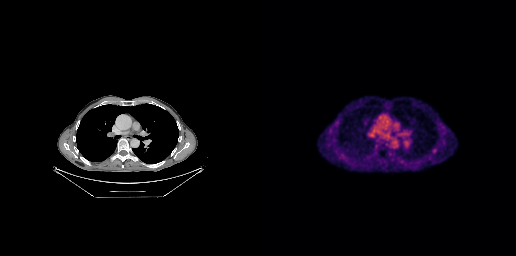
Findings: Coordinates are pixels of the whole 516×256 image, on the PET (right) panel. PSMA-avid tumor lesion bounding box (x0, y0)-(x1, y1): (431, 148)-(435, 152).
Technique: Two-panel axial: CT | PSMA PET, [18F]PSMA-1007 tracer. PET matrix 256×256, 2.7 mm in-plane voxel size.